Technique: Left: CT. Right: PSMA PET, same axial level, 68Ga tracer. acquired on Siemens Biograph mCT Flow 20.
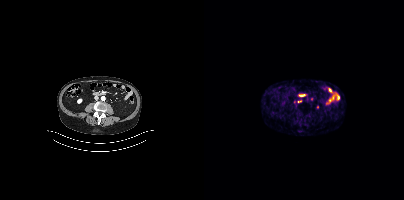
Findings: Coordinates are pixels of the whole 404×200 image, on the PET (right) panel. Small PSMA-avid foci (2 to 4 PET voxels across) near (center x, center y): (300, 101); (311, 99).